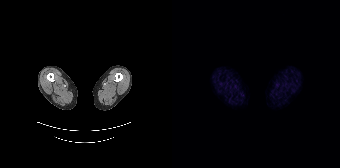
Negative for PSMA-avid disease on this slice.